Left: CT. Right: PSMA PET, same axial level, 18F tracer.
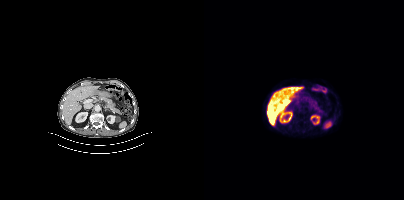
Negative for PSMA-avid disease on this slice.